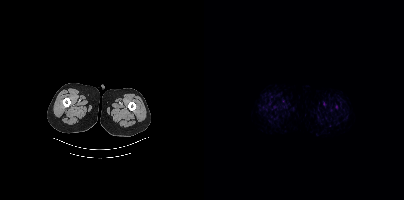
Two-panel axial: CT | PSMA PET, 18F tracer. Slice position z = -1547 mm. PET matrix 200×200, 4.1 mm in-plane voxel size. Negative for PSMA-avid disease on this slice.